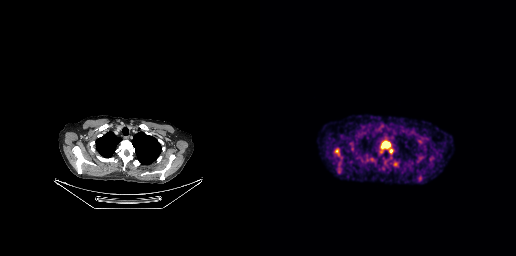
Left: CT. Right: PSMA PET, same axial level, [18F]PSMA-1007 tracer. Acquired on GE Discovery 690. Slice position z = -199 mm.
Coordinates are pixels of the whole 516×256 image, on the PET (right) panel. PSMA-avid tumor lesion bounding boxes:
| # | x0 | y0 | x1 | y1 |
|---|---|---|---|---|
| 1 | 381 | 141 | 390 | 148 |
| 2 | 334 | 148 | 339 | 156 |
Small PSMA-avid focus (2 to 4 PET voxels across) near (center x, center y): (391, 150).